Technique: Paired axial CT (left) and PSMA PET (right), 18F-PSMA tracer. slice 262 of 389.
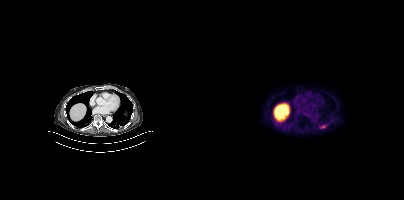
Findings: Coordinates are pixels of the whole 404×200 image, on the PET (right) panel. PSMA-avid tumor lesion bounding box (x0,y0,x1,y1): [320,125,326,128].